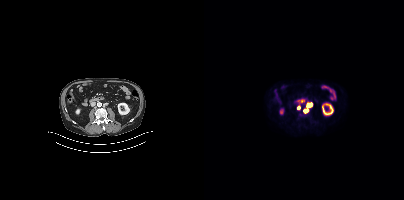
Left: CT. Right: PSMA PET, same axial level, 18F tracer. Acquired on Siemens Biograph mCT Flow 20. PET matrix 200×200, 4.1 mm in-plane voxel size. Coordinates are pixels of the whole 404×200 image, on the PET (right) panel. PSMA-avid tumor lesion bounding box (x0,y0,x1,y1): [307,103,312,107]. Small PSMA-avid foci (2 to 4 PET voxels across) near (center x, center y): (305, 110), (298, 107), (301, 100).